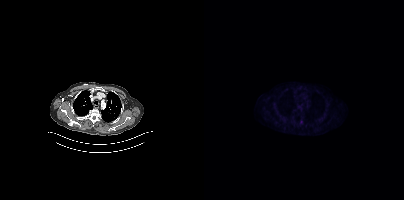
Left: CT. Right: PSMA PET, same axial level, 18F tracer. PET matrix 200×200, 4.1 mm in-plane voxel size. Only PSMA-avid lesion pieces thinner than 2 PET voxels on this slice (not listed).